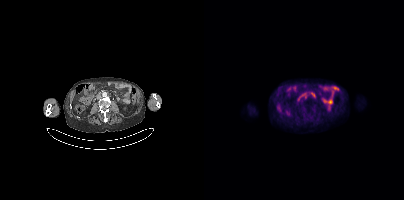
{"modality":"PSMA PET/CT","view":"axial","tracer":"[18F]PSMA-1007","image_size":[404,200],"boxes_on":"pet_panel","coord_format":"x0,y0,x1,y1","lesion_bboxes":[],"small_foci_centers":[[305,98],[313,95]]}